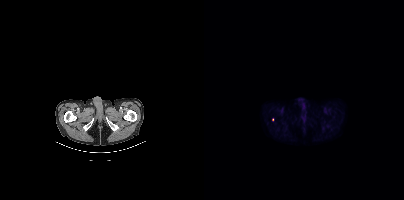
Left: CT. Right: PSMA PET, same axial level, 18F-PSMA tracer. Slice position z = -479 mm. Only PSMA-avid lesion pieces thinner than 2 PET voxels on this slice (not listed).